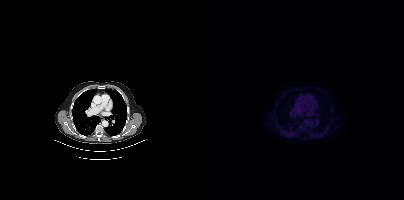
Findings: This slice has no annotated PSMA-avid lesion.
- Paired axial CT (left) and PSMA PET (right), 18F-PSMA tracer
- slice position z = -987 mm